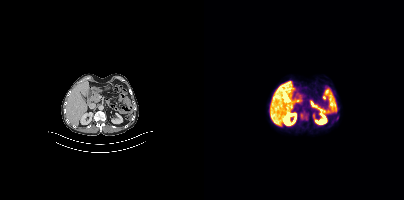
Technique: Two-panel axial: CT | PSMA PET, 18F-PSMA tracer. slice 196 of 413.
Findings: No PSMA-avid tumor lesions on this slice.